Technique: Left: CT. Right: PSMA PET, same axial level, [18F]PSMA-1007 tracer. acquired on Siemens Biograph mCT Flow 20. slice 193 of 435.
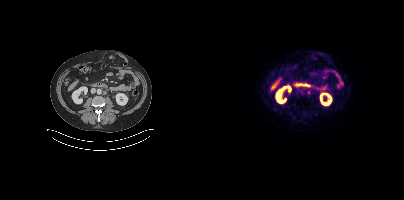
Findings: Coordinates are pixels of the whole 404×200 image, on the PET (right) panel. Small PSMA-avid focus (2 to 4 PET voxels across) near (center x, center y): (308, 92).